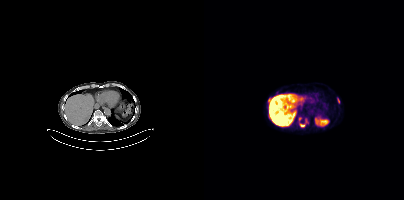
{"image_size":[404,200],"boxes_on":"pet_panel","coord_format":"x0,y0,x1,y1","partial":true,"lesion_bboxes":[[300,124,305,127],[298,117,301,121],[268,98,269,102]],"small_foci_centers":[[338,100],[276,93]],"modality":"PSMA PET/CT","view":"axial","tracer":"18F"}